Technique: Left: CT. Right: PSMA PET, same axial level, [18F]PSMA-1007 tracer. acquired on Siemens Biograph mCT Flow 20.
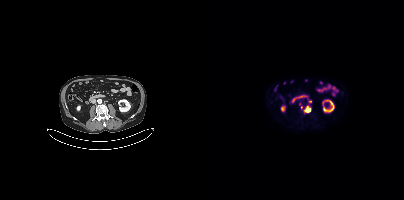
Findings: Coordinates are pixels of the whole 404×200 image, on the PET (right) panel. PSMA-avid tumor lesion bounding boxes (x0, y0)-(x1, y1): (304, 106)-(310, 113) | (308, 99)-(311, 103) | (299, 103)-(302, 108).